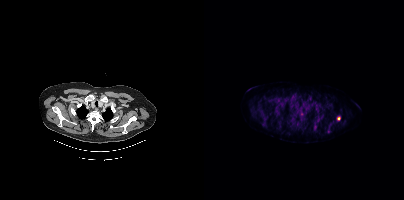
{"image_size":[404,200],"boxes_on":"pet_panel","coord_format":"x0,y0,x1,y1","lesion_bboxes":[[337,116,340,120]],"small_foci_centers":[[301,113]],"modality":"PSMA PET/CT","view":"axial","tracer":"18F-PSMA"}